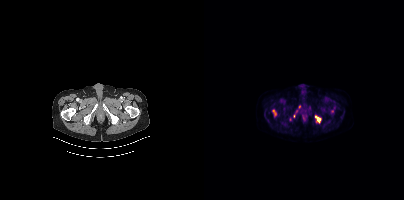
modality: PSMA PET/CT | tracer: 18F | view: axial | PET matrix: 200×200
Coordinates are pixels of the whole 404×200 image, on the PET (right) panel. (showing 4 of 6 foci) PSMA-avid tumor lesion bounding boxes (x0, y0)-(x1, y1): (315, 115)-(320, 122); (273, 110)-(276, 115). Small PSMA-avid foci (2 to 4 PET voxels across) near (center x, center y): (299, 107); (296, 111).